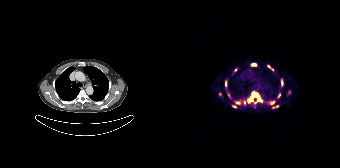
Findings: Coordinates are pixels of the whole 340×168 image, on the PET (right) panel. (showing 11 of 12 foci) PSMA-avid tumor lesion bounding boxes (x0,y0,x1,y1): [248,92,262,102] [235,100,240,104] [268,65,273,70] [252,63,256,65] [225,82,226,86] [274,105,278,107]. Small PSMA-avid foci (2 to 4 PET voxels across) near (center x, center y): (230, 96) (273, 102) (244, 102) (235, 106) (235, 69).
Technique: Left: CT. Right: PSMA PET, same axial level, [68Ga]Ga-PSMA-11 tracer. acquired on Siemens Biograph 64-4R TruePoint. slice position z = -374 mm. PET matrix 168×168, 4.1 mm in-plane voxel size.